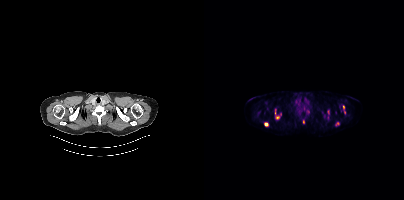
Coordinates are pixels of the whole 404×200 image, on the PET (right) panel. (showing 3 of 5 foci) Small PSMA-avid foci (2 to 4 PET voxels across) near (center x, center y): (265, 124); (343, 106); (277, 117).